modality: PSMA PET/CT | tracer: 68Ga | view: axial
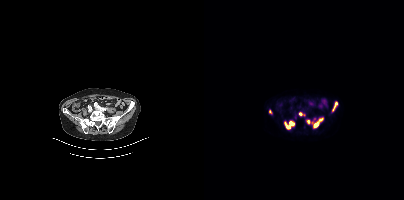
Coordinates are pixels of the whole 404×200 image, on the PET (right) panel. (showing 6 of 7 foci) PSMA-avid tumor lesion bounding boxes (x0, y0)-(x1, y1): (311, 118)-(323, 127) | (284, 121)-(294, 128) | (333, 102)-(337, 110) | (298, 113)-(304, 115). Small PSMA-avid foci (2 to 4 PET voxels across) near (center x, center y): (270, 111) | (308, 121).